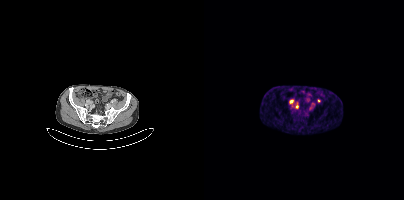
{"modality":"PSMA PET/CT","view":"axial","tracer":"68Ga","image_size":[404,200],"boxes_on":"pet_panel","coord_format":"x0,y0,x1,y1","lesion_bboxes":[[295,103,298,108],[289,100,293,103]],"small_foci_centers":[[319,100]]}